Paired axial CT (left) and PSMA PET (right), 18F tracer.
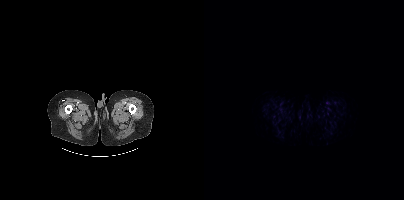
No tumor lesions annotated on this slice.